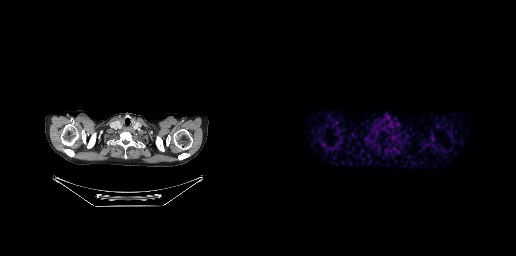
Paired axial CT (left) and PSMA PET (right), 68Ga-PSMA tracer. Slice position z = -282 mm. No PSMA-avid tumor lesions on this slice.